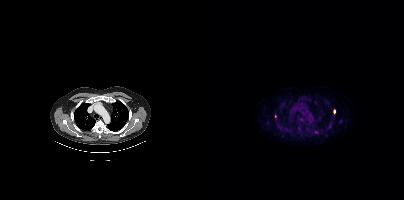
Coordinates are pixels of the whole 404×200 image, on the PET (right) panel. (showing 2 of 3 foci) PSMA-avid tumor lesion bounding box (x1, y1, x2, y2): x1=333 y1=109 x2=335 y2=113. Small PSMA-avid focus (2 to 4 PET voxels across) near (center x, center y): (275, 116).